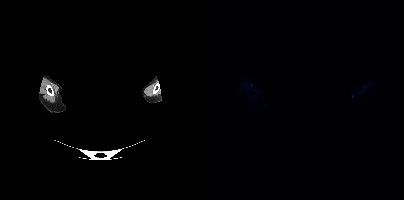
Negative for PSMA-avid disease on this slice. Face de-identified by blanking a block of the head. Paired axial CT (left) and PSMA PET (right), 18F-PSMA tracer. Slice 376 of 405. PET matrix 200×200, 4.1 mm in-plane voxel size.